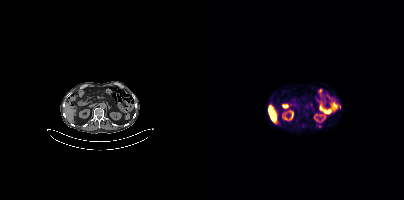
{"modality":"PSMA PET/CT","view":"axial","tracer":"[18F]PSMA-1007","image_size":[404,200],"boxes_on":"pet_panel","coord_format":"x0,y0,x1,y1","lesion_bboxes":[[316,124,321,127]],"small_foci_centers":[[339,107]]}